modality: PSMA PET/CT | tracer: [18F]PSMA-1007 | view: axial | PET matrix: 200×200
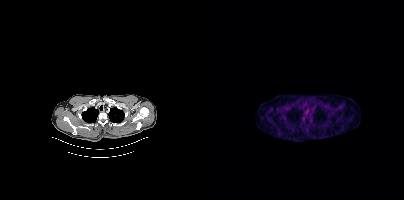
No PSMA-avid tumor lesions on this slice.